Paired axial CT (left) and PSMA PET (right), [18F]PSMA-1007 tracer. Acquired on Siemens Biograph mCT Flow 20. Slice position z = -974 mm.
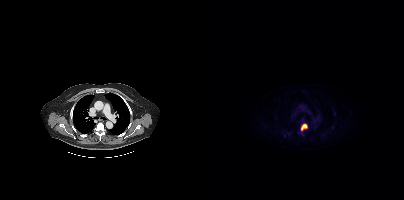
Coordinates are pixels of the whole 404×200 image, on the PET (right) panel. PSMA-avid tumor lesion bounding box (x0,y0,x1,y1): [301,124,307,130]. Small PSMA-avid focus (2 to 4 PET voxels across) near (center x, center y): (284, 135).